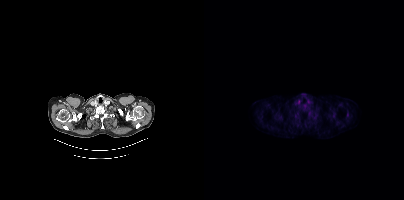
Two-panel axial: CT | PSMA PET, 18F tracer. PET matrix 200×200, 4.1 mm in-plane voxel size. Coordinates are pixels of the whole 404×200 image, on the PET (right) panel. Small PSMA-avid foci (2 to 4 PET voxels across) near (center x, center y): (347, 114) | (333, 115).